modality: PSMA PET/CT | tracer: [18F]PSMA-1007 | view: axial | PET matrix: 200×200
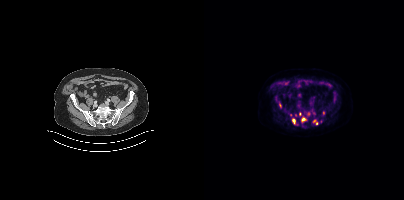
Coordinates are pixels of the whole 404×200 image, on the PET (right) panel. (showing 10 of 12 foci) PSMA-avid tumor lesion bounding boxes (x0,y0,x1,y1): [301,117,306,121]; [292,118,295,124]; [313,120,318,124]. Small PSMA-avid foci (2 to 4 PET voxels across) near (center x, center y): (313, 112); (280, 105); (300, 113); (334, 99); (323, 112); (308, 113); (295, 114).